modality: PSMA PET/CT | tracer: 68Ga | view: axial | PET matrix: 168×168
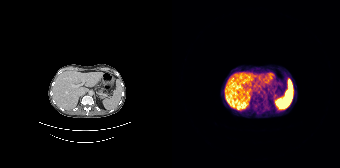
No tumor lesions annotated on this slice.